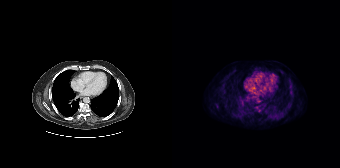
Findings: Coordinates are pixels of the whole 340×168 image, on the PET (right) panel. (showing 1 of 2 foci) PSMA-avid tumor lesion bounding box (x1, y1, x2, y2): x1=256 y1=107 x2=261 y2=112.
Technique: Two-panel axial: CT | PSMA PET, [18F]PSMA-1007 tracer. acquired on Siemens Biograph 64-4R TruePoint. PET matrix 168×168, 4.1 mm in-plane voxel size.